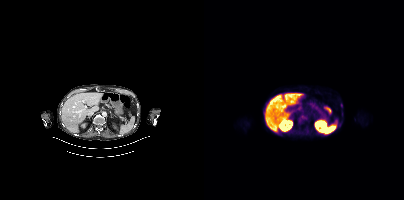
Coordinates are pixels of the whole 404×200 image, on the PET (right) panel. PSMA-avid tumor lesion bounding boxes (partial; 2 more foci not listed):
| # | x0 | y0 | x1 | y1 |
|---|---|---|---|---|
| 1 | 341 | 103 | 342 | 107 |
Left: CT. Right: PSMA PET, same axial level, [18F]PSMA-1007 tracer.